Left: CT. Right: PSMA PET, same axial level, [18F]PSMA-1007 tracer. Slice 98 of 407.
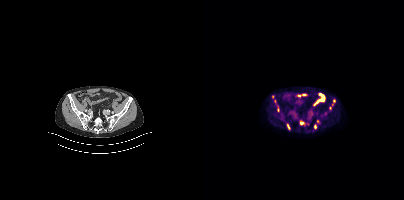
Coordinates are pixels of the whole 404×200 image, on the PET (right) panel. (showing 8 of 11 foci) Small PSMA-avid foci (2 to 4 PET voxels across) near (center x, center y): (301, 123) / (334, 100) / (315, 126) / (330, 108) / (289, 128) / (272, 96) / (324, 100) / (332, 104).